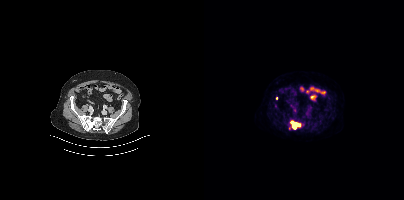
Paired axial CT (left) and PSMA PET (right), 18F-PSMA tracer. Slice position z = -716 mm. PET matrix 200×200, 4.1 mm in-plane voxel size. Coordinates are pixels of the whole 404×200 image, on the PET (right) panel. PSMA-avid tumor lesion bounding box (x0,y0,x1,y1): [290,120,300,129]. Small PSMA-avid focus (2 to 4 PET voxels across) near (center x, center y): (276, 98).